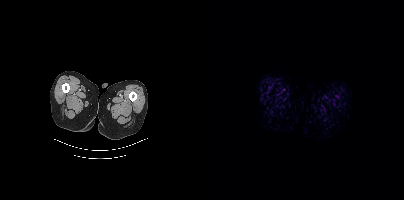
Findings: This slice has no annotated PSMA-avid lesion.
Technique: Paired axial CT (left) and PSMA PET (right), 18F tracer. slice 7 of 462. PET matrix 200×200, 4.1 mm in-plane voxel size.